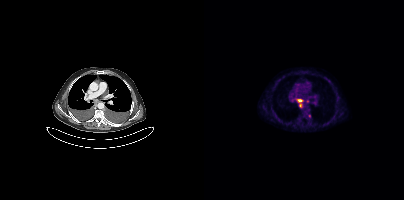
{"modality":"PSMA PET/CT","view":"axial","tracer":"18F-PSMA","image_size":[404,200],"boxes_on":"pet_panel","coord_format":"x0,y0,x1,y1","lesion_bboxes":[[297,99,302,107]],"small_foci_centers":[[307,101],[309,115]]}